Technique: Paired axial CT (left) and PSMA PET (right), 68Ga tracer.
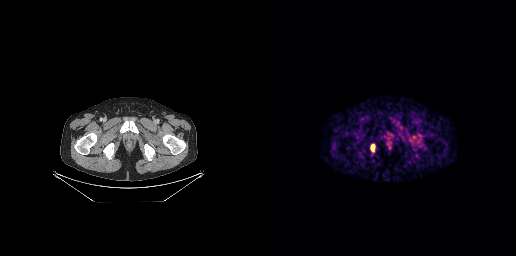
Findings: Coordinates are pixels of the whole 516×256 image, on the PET (right) panel. PSMA-avid tumor lesion bounding box (x0,y0,x1,y1): [371,144,374,151].